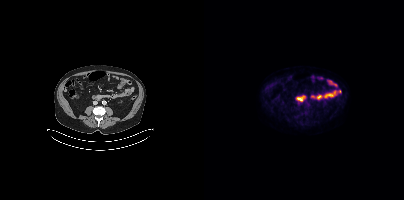
Negative for PSMA-avid disease on this slice. Left: CT. Right: PSMA PET, same axial level, 18F tracer. Acquired on Siemens Biograph mCT Flow 20. PET matrix 200×200, 4.1 mm in-plane voxel size.